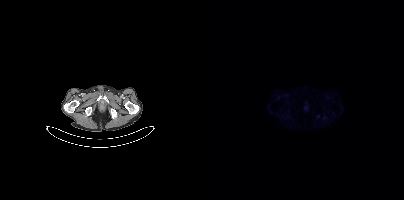
{"modality":"PSMA PET/CT","view":"axial","tracer":"18F-PSMA","image_size":[404,200],"boxes_on":"pet_panel","coord_format":"x0,y0,x1,y1","psma_avid_lesions":false}